modality: PSMA PET/CT | tracer: 18F-PSMA | view: axial | PET matrix: 200×200
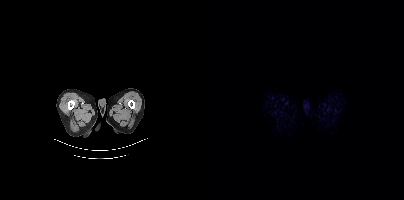
Negative for PSMA-avid disease on this slice.